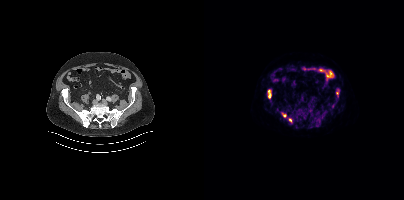
Paired axial CT (left) and PSMA PET (right), 18F-PSMA tracer. Slice position z = -734 mm. PET matrix 200×200, 4.1 mm in-plane voxel size. Coordinates are pixels of the whole 404×200 image, on the PET (right) panel. (showing 5 of 6 foci) PSMA-avid tumor lesion bounding box (x1, y1, x2, y2): x1=289 y1=118 x2=291 y2=122. Small PSMA-avid foci (2 to 4 PET voxels across) near (center x, center y): (283, 114) / (269, 95) / (337, 92) / (268, 90).